Left: CT. Right: PSMA PET, same axial level, [18F]PSMA-1007 tracer.
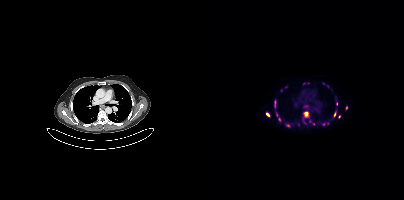
Coordinates are pixels of the whole 404×200 image, on the PET (right) panel. (showing 14 of 20 foci) PSMA-avid tumor lesion bounding boxes (x0, y0)-(x1, y1): (304, 112)-(308, 116) | (334, 110)-(336, 116). Small PSMA-avid foci (2 to 4 PET voxels across) near (center x, center y): (267, 114) | (275, 101) | (287, 125) | (346, 107) | (336, 103) | (339, 116) | (305, 123) | (279, 119) | (323, 124) | (276, 114) | (285, 86) | (305, 105).